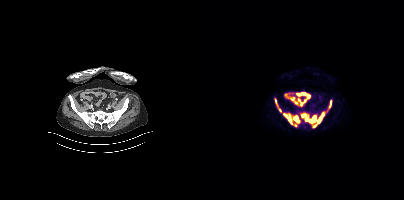
{"modality":"PSMA PET/CT","view":"axial","tracer":"18F","image_size":[404,200],"boxes_on":"pet_panel","coord_format":"x0,y0,x1,y1","partial":true,"lesion_bboxes":[[301,113,316,122],[317,111,327,123],[284,114,291,123],[293,116,299,122],[275,99,277,106],[330,100,331,106],[278,108,281,112]],"small_foci_centers":[[314,126],[295,125]]}